Two-panel axial: CT | PSMA PET, 68Ga-PSMA tracer. Slice 304 of 373.
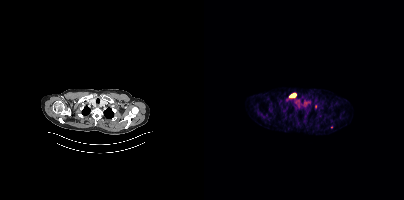
Coordinates are pixels of the whole 404×200 image, on the PET (right) panel. PSMA-avid tumor lesion bounding box (x1, y1, x2, y2): x1=291 y1=94 x2=295 y2=96.